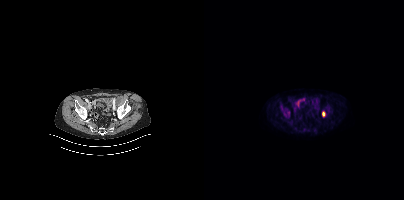
modality: PSMA PET/CT | tracer: [18F]PSMA-1007 | view: axial | PET matrix: 200×200
Coordinates are pixels of the whole 404×200 image, on the PET (right) panel. PSMA-avid tumor lesion bounding box (x0,y0,x1,y1): [322,111,325,116].